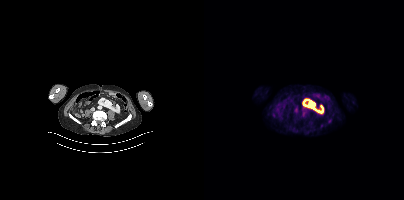
Technique: Two-panel axial: CT | PSMA PET, 18F tracer. slice position z = -791 mm.
Findings: No tumor lesions annotated on this slice.